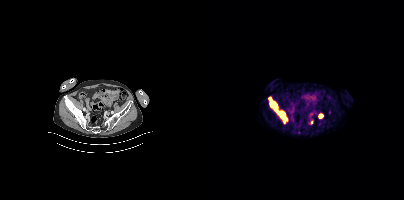
- Two-panel axial: CT | PSMA PET, 18F-PSMA tracer
- slice 120 of 427
- PET matrix 200×200, 4.1 mm in-plane voxel size
Findings: Coordinates are pixels of the whole 404×200 image, on the PET (right) panel. PSMA-avid tumor lesion bounding boxes (x0,y0,x1,y1): [268,96,287,123] [318,114,323,118]. Small PSMA-avid focus (2 to 4 PET voxels across) near (center x, center y): (311, 122).